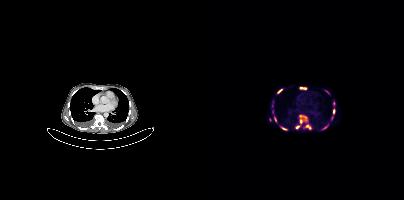
{"image_size":[404,200],"boxes_on":"pet_panel","coord_format":"x0,y0,x1,y1","partial":true,"lesion_bboxes":[[300,115,306,120],[306,125,311,129],[300,119,302,123],[300,87,306,89],[333,109,334,114],[281,127,286,130],[278,89,282,93]],"small_foci_centers":[[297,127],[333,103],[272,111],[325,127],[332,118],[275,119]],"modality":"PSMA PET/CT","view":"axial","tracer":"68Ga"}